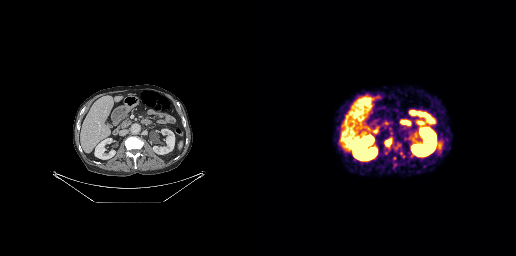
Findings: Coordinates are pixels of the whole 516×256 image, on the PET (right) panel. Small PSMA-avid focus (2 to 4 PET voxels across) near (center x, center y): (387, 142).
Technique: Two-panel axial: CT | PSMA PET, [68Ga]Ga-PSMA-11 tracer.